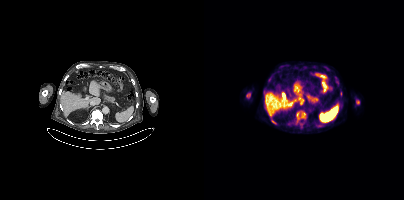
- Two-panel axial: CT | PSMA PET, 18F-PSMA tracer
- acquired on Siemens Biograph mCT Flow 20
- PET matrix 200×200, 4.1 mm in-plane voxel size
Findings: Coordinates are pixels of the whole 404×200 image, on the PET (right) panel. PSMA-avid tumor lesion bounding boxes (x1, y1, x2, y2): x1=297 y1=112 x2=305 y2=117 / x1=246 y1=93 x2=250 y2=97 / x1=356 y1=100 x2=359 y2=104 / x1=272 y1=121 x2=276 y2=124. Small PSMA-avid focus (2 to 4 PET voxels across) near (center x, center y): (340, 93).